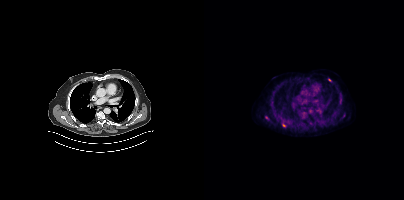
Paired axial CT (left) and PSMA PET (right), 18F tracer. PET matrix 200×200, 4.1 mm in-plane voxel size. Coordinates are pixels of the whole 404×200 image, on the PET (right) panel. (showing 5 of 6 foci) PSMA-avid tumor lesion bounding box (x1, y1, x2, y2): x1=340 y1=97 x2=341 y2=103. Small PSMA-avid foci (2 to 4 PET voxels across) near (center x, center y): (284, 125) | (344, 116) | (329, 80) | (266, 117).